Left: CT. Right: PSMA PET, same axial level, 18F tracer.
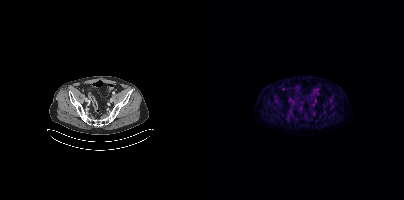
Coordinates are pixels of the whole 404×200 image, on the PET (right) panel. Small PSMA-avid focus (2 to 4 PET voxels across) near (center x, center y): (283, 89).